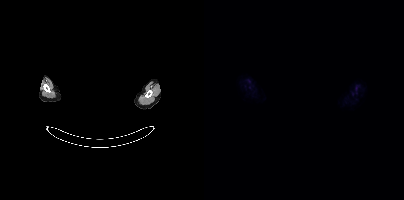
Negative for PSMA-avid disease on this slice. Left: CT. Right: PSMA PET, same axial level, 18F tracer. Acquired on Siemens Biograph mCT Flow 20. The face region was removed for patient privacy by blanking a rectangle over the head.